Left: CT. Right: PSMA PET, same axial level, [18F]PSMA-1007 tracer. Acquired on Siemens Biograph mCT Flow 20. Slice 240 of 435.
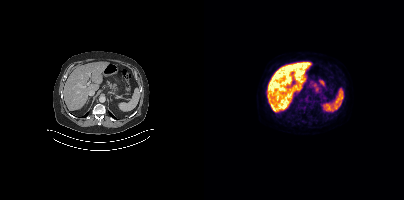
Coordinates are pixels of the whole 404×200 image, on the PET (right) panel. PSMA-avid tumor lesion bounding box (x1, y1, x2, y2): x1=309 y1=101 x2=313 y2=105. Small PSMA-avid focus (2 to 4 PET voxels across) near (center x, center y): (297, 111).